Two-panel axial: CT | PSMA PET, [18F]PSMA-1007 tracer. Acquired on Siemens Biograph mCT Flow 20. PET matrix 200×200, 4.1 mm in-plane voxel size.
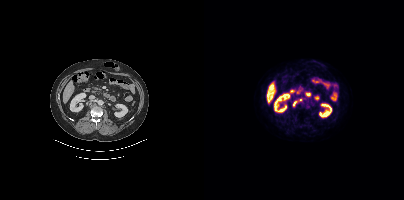
Coordinates are pixels of the whole 404×200 image, on the PET (right) panel. PSMA-avid tumor lesion bounding boxes (x0,y0,x1,y1): [298,98,302,101] [293,102,295,106]. Small PSMA-avid focus (2 to 4 PET voxels across) near (center x, center y): (308, 106).